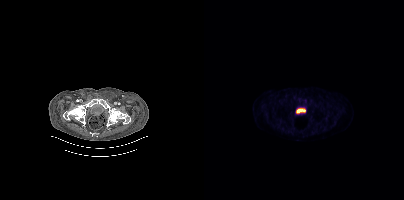
This slice has no annotated PSMA-avid lesion.